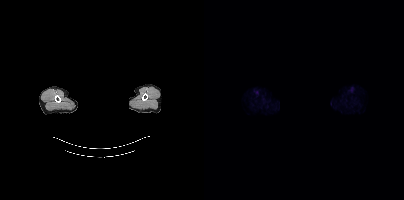
de-identification: face masked with black rectangle | modality: PSMA PET/CT | tracer: 18F-PSMA | view: axial
No tumor lesions annotated on this slice.